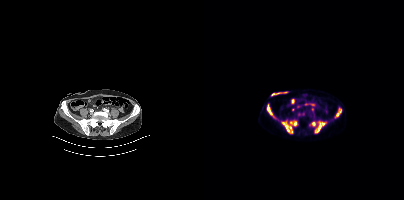
Two-panel axial: CT | PSMA PET, [18F]PSMA-1007 tracer. PET matrix 200×200, 4.1 mm in-plane voxel size.
Coordinates are pixels of the whole 404×200 image, on the PET (right) panel. PSMA-avid tumor lesion bounding boxes:
| # | x0 | y0 | x1 | y1 |
|---|---|---|---|---|
| 1 | 281 | 120 | 297 | 133 |
| 2 | 315 | 121 | 326 | 132 |
| 3 | 267 | 104 | 275 | 118 |
| 4 | 336 | 108 | 341 | 116 |
| 5 | 312 | 122 | 315 | 126 |